- Left: CT. Right: PSMA PET, same axial level, 18F-PSMA tracer
- acquired on GE Discovery 690
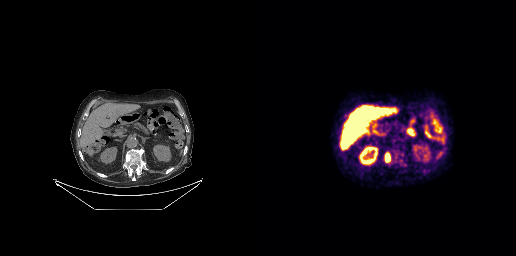
Findings: Coordinates are pixels of the whole 516×256 image, on the PET (right) panel. (showing 1 of 3 foci) PSMA-avid tumor lesion bounding box (x0,y0,x1,y1): [385,153,391,162].